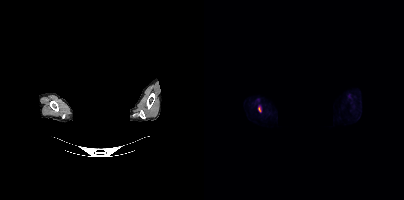
Technique: Left: CT. Right: PSMA PET, same axial level, 18F-PSMA tracer. slice position z = -224 mm.
Note: A rectangle over the head was blacked out to remove identifiable facial features.
Findings: Coordinates are pixels of the whole 404×200 image, on the PET (right) panel. (showing 1 of 2 foci) PSMA-avid tumor lesion bounding box (x0, y0)-(x1, y1): (258, 105)-(261, 112).